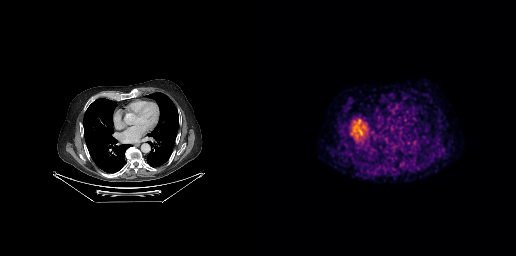
- Two-panel axial: CT | PSMA PET, 18F tracer
- slice 181 of 263
Findings: No PSMA-avid tumor lesions on this slice.